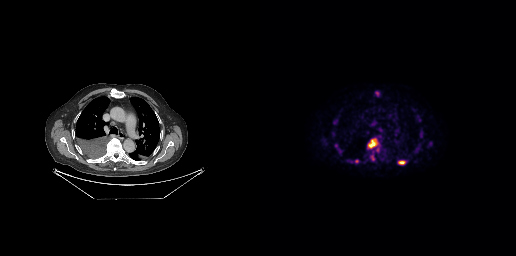
Coordinates are pixels of the whole 516×256 image, on the PET (right) panel. (showing 6 of 7 foci) PSMA-avid tumor lesion bounding boxes (x0, y0)-(x1, y1): (367, 139)-(378, 148); (398, 160)-(405, 164); (371, 156)-(374, 160). Small PSMA-avid foci (2 to 4 PET voxels across) near (center x, center y): (356, 161); (377, 149); (335, 145).